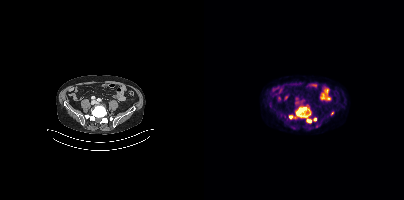
Coordinates are pixels of the whole 404×200 image, on the PET (right) panel. PSMA-avid tumor lesion bounding boxes (partial; 1 more focus not listed):
| # | x0 | y0 | x1 | y1 |
|---|---|---|---|---|
| 1 | 297 | 107 | 310 | 117 |
| 2 | 307 | 118 | 316 | 123 |
Small PSMA-avid foci (2 to 4 PET voxels across) near (center x, center y): (290, 117); (332, 112); (308, 109).
Two-panel axial: CT | PSMA PET, 18F-PSMA tracer. Acquired on Siemens Biograph mCT Flow 20. Slice 135 of 429. PET matrix 200×200, 4.1 mm in-plane voxel size.